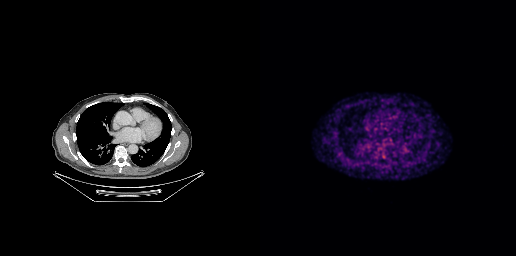
Left: CT. Right: PSMA PET, same axial level, 18F tracer. PET matrix 256×256, 2.7 mm in-plane voxel size. No PSMA-avid tumor lesions on this slice.